de-identification: rectangle blanked before release | modality: PSMA PET/CT | tracer: 18F | view: axial
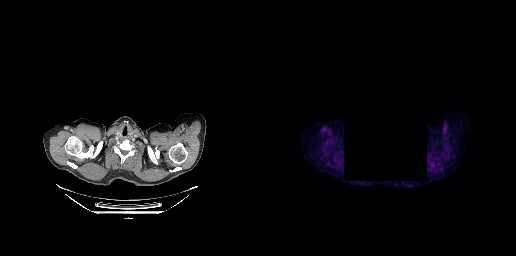
Negative for PSMA-avid disease on this slice.